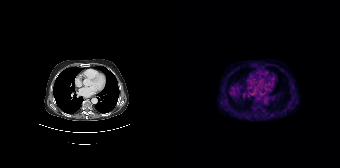
- Paired axial CT (left) and PSMA PET (right), [68Ga]Ga-PSMA-11 tracer
- acquired on Siemens Biograph 64-4R TruePoint
- slice 107 of 165
Findings: This slice has no annotated PSMA-avid lesion.